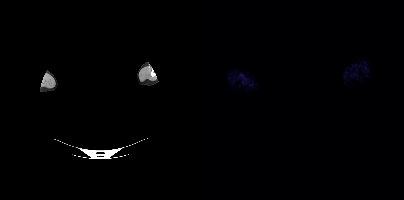
No tumor lesions annotated on this slice.
modality: PSMA PET/CT | tracer: 18F | view: axial | PET matrix: 200×200 | de-identification: rectangular block over head set to black